- Paired axial CT (left) and PSMA PET (right), 68Ga tracer
- PET matrix 256×256, 2.7 mm in-plane voxel size
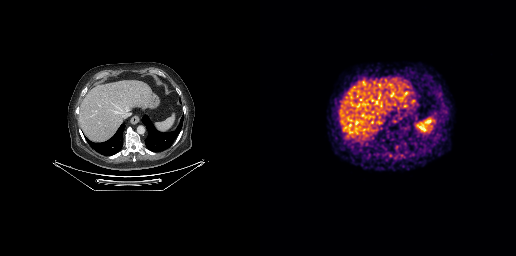
Findings: No tumor lesions annotated on this slice.